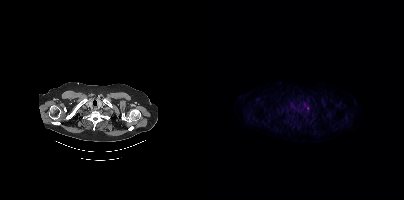
Coordinates are pixels of the whole 404×200 image, on the PET (right) panel. Small PSMA-avid focus (2 to 4 PET voxels across) near (center x, center y): (308, 108).